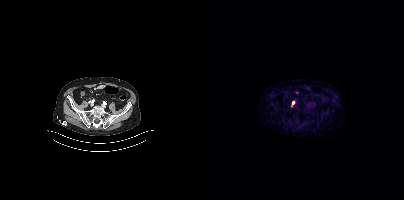
{"modality":"PSMA PET/CT","view":"axial","tracer":"68Ga","image_size":[404,200],"boxes_on":"pet_panel","coord_format":"x0,y0,x1,y1","lesion_bboxes":[],"small_foci_centers":[[293,102]]}